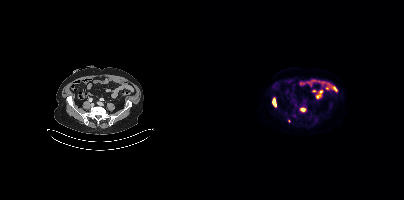
modality: PSMA PET/CT | tracer: [18F]PSMA-1007 | view: axial
Coordinates are pixels of the whole 404×200 image, on the PET (right) panel. PSMA-avid tumor lesion bounding boxes (x0,y0,x1,y1): [272,97,276,107] [300,107,306,112]. Small PSMA-avid focus (2 to 4 PET voxels across) near (center x, center y): (288, 121).